Technique: Paired axial CT (left) and PSMA PET (right), [18F]PSMA-1007 tracer. slice 265 of 423. PET matrix 200×200, 4.1 mm in-plane voxel size.
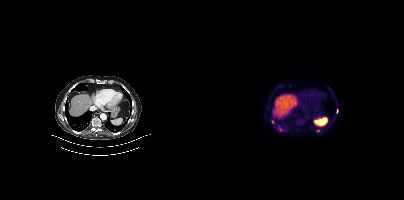
Findings: Coordinates are pixels of the whole 404×200 image, on the PET (right) panel. PSMA-avid tumor lesion bounding box (x0,y0,x1,y1): [279,127,282,131]. Small PSMA-avid foci (2 to 4 PET voxels across) near (center x, center y): (272, 121) (318, 130) (337, 110).